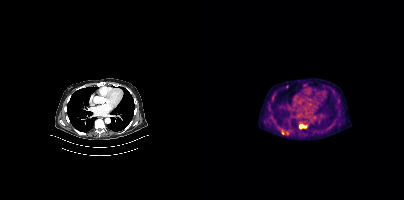
Findings: Coordinates are pixels of the whole 404×200 image, on the PET (right) panel. (showing 2 of 3 foci) Small PSMA-avid foci (2 to 4 PET voxels across) near (center x, center y): (301, 126) | (282, 132).
- Left: CT. Right: PSMA PET, same axial level, 18F-PSMA tracer